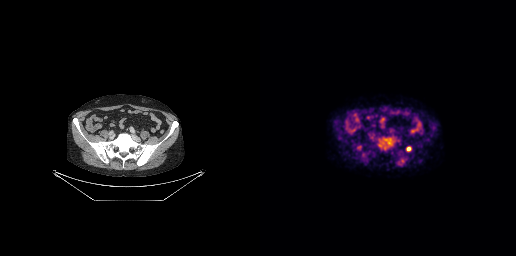
Coordinates are pixels of the whole 516×256 image, on the PET (right) panel. (showing 1 of 2 foci) Small PSMA-avid focus (2 to 4 PET voxels across) near (center x, center y): (408, 148).